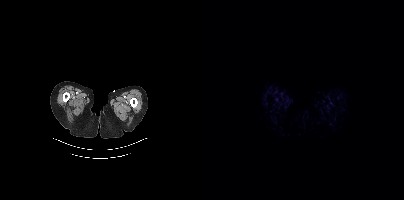
Paired axial CT (left) and PSMA PET (right), [18F]PSMA-1007 tracer. PET matrix 200×200, 4.1 mm in-plane voxel size. Negative for PSMA-avid disease on this slice.